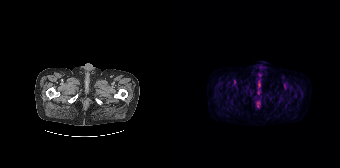
Paired axial CT (left) and PSMA PET (right), [18F]PSMA-1007 tracer. PET matrix 168×168, 4.1 mm in-plane voxel size. Negative for PSMA-avid disease on this slice.